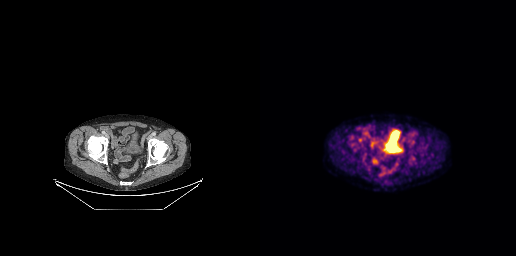
Technique: Left: CT. Right: PSMA PET, same axial level, [18F]PSMA-1007 tracer.
Findings: Coordinates are pixels of the whole 516×256 image, on the PET (right) panel. (showing 2 of 3 foci) Small PSMA-avid foci (2 to 4 PET voxels across) near (center x, center y): (365, 133) / (360, 140).